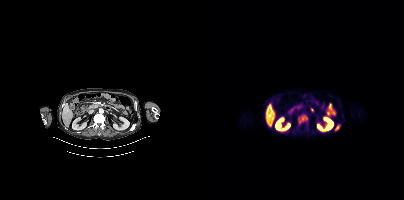
Technique: Two-panel axial: CT | PSMA PET, 18F-PSMA tracer. PET matrix 200×200, 4.1 mm in-plane voxel size.
Findings: Coordinates are pixels of the whole 404×200 image, on the PET (right) panel. PSMA-avid tumor lesion bounding boxes (x0, y0)-(x1, y1): (298, 114)-(307, 124) | (334, 124)-(340, 131).